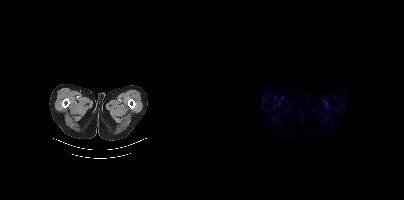
- Left: CT. Right: PSMA PET, same axial level, [18F]PSMA-1007 tracer
- slice position z = -1602 mm
Findings: No PSMA-avid tumor lesions on this slice.